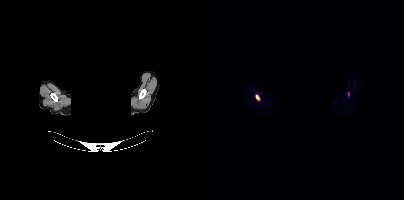
{"modality":"PSMA PET/CT","view":"axial","tracer":"18F-PSMA","image_size":[404,200],"boxes_on":"pet_panel","coord_format":"x0,y0,x1,y1","deidentification":"rectangular block over head set to black","lesion_bboxes":[[255,94,259,100]],"small_foci_centers":[[348,93]]}